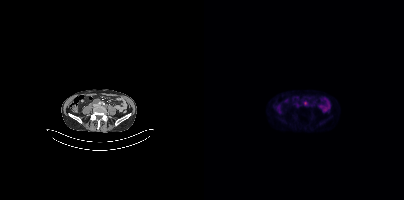
{"image_size":[404,200],"boxes_on":"pet_panel","coord_format":"x0,y0,x1,y1","lesion_bboxes":[],"small_foci_centers":[[305,103]],"modality":"PSMA PET/CT","view":"axial","tracer":"[18F]PSMA-1007"}